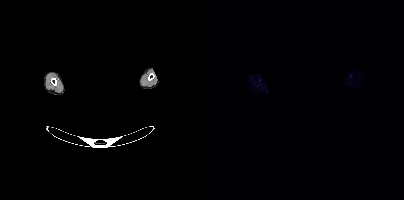
No tumor lesions annotated on this slice.
Face de-identified by blanking a block of the head.